Technique: Left: CT. Right: PSMA PET, same axial level, 18F tracer. slice position z = -940 mm. PET matrix 200×200, 4.1 mm in-plane voxel size.
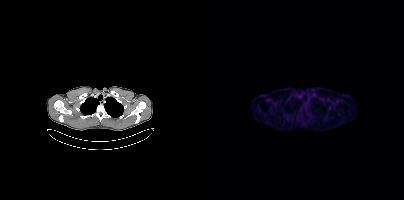
Findings: This slice has no annotated PSMA-avid lesion.